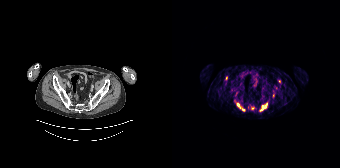
modality: PSMA PET/CT | tracer: 68Ga-PSMA | view: axial
Coordinates are pixels of the whole 340×168 image, on the PET (right) panel. (showing 4 of 5 foci) PSMA-avid tumor lesion bounding box (x0, y0)-(x1, y1): (262, 105)-(266, 109). Small PSMA-avid foci (2 to 4 PET voxels across) near (center x, center y): (243, 109) | (239, 106) | (252, 108).